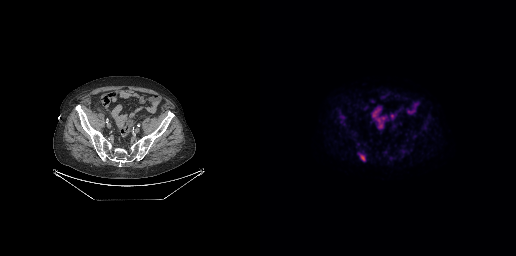
Coordinates are pixels of the whole 516×256 image, on the PET (right) panel. PSMA-avid tumor lesion bounding box (x1, y1, x2, y2): x1=361 y1=155 x2=364 y2=160. Small PSMA-avid focus (2 to 4 PET voxels across) near (center x, center y): (342, 117).
modality: PSMA PET/CT | tracer: 18F | view: axial